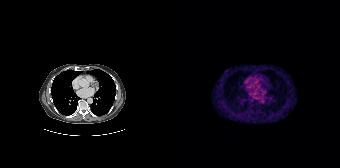
This slice has no annotated PSMA-avid lesion.